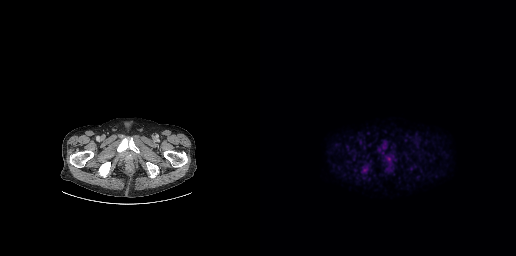
Technique: Two-panel axial: CT | PSMA PET, 18F-PSMA tracer. acquired on GE Discovery 690. PET matrix 256×256, 2.7 mm in-plane voxel size.
Findings: Coordinates are pixels of the whole 516×256 image, on the PET (right) panel. PSMA-avid tumor lesion bounding box (x0,y0,x1,y1): [361,164,369,173].